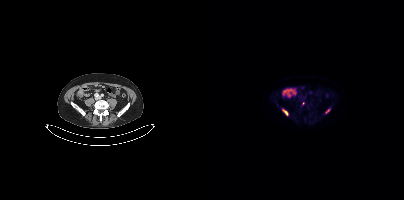
Two-panel axial: CT | PSMA PET, [18F]PSMA-1007 tracer. Slice 149 of 421.
Coordinates are pixels of the whole 404×200 image, on the PET (right) panel. PSMA-avid tumor lesion bounding boxes:
| # | x0 | y0 | x1 | y1 |
|---|---|---|---|---|
| 1 | 325 | 108 | 330 | 113 |
| 2 | 283 | 109 | 288 | 115 |